The head region is masked for de-identification.
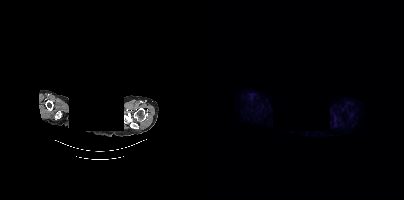
No tumor lesions annotated on this slice.